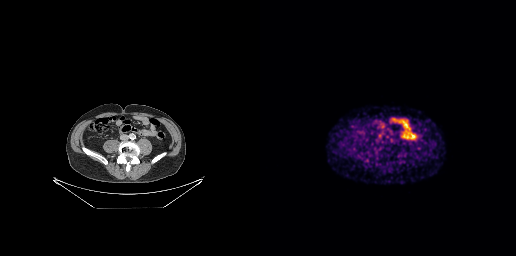
{"image_size":[516,256],"boxes_on":"pet_panel","coord_format":"x0,y0,x1,y1","lesion_bboxes":[],"small_foci_centers":[[379,135]],"modality":"PSMA PET/CT","view":"axial","tracer":"68Ga"}